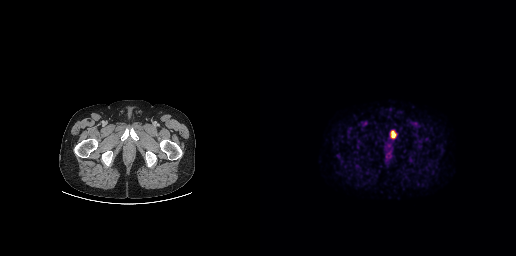
Coordinates are pixels of the whole 516×256 image, on the PET (right) panel. PSMA-avid tumor lesion bounding box (x1, y1, x2, y2): x1=390 y1=130 x2=396 y2=138.